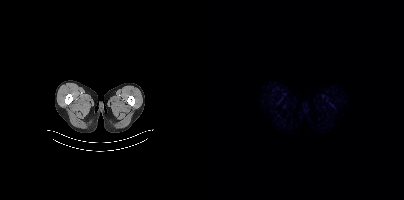
This slice has no annotated PSMA-avid lesion.